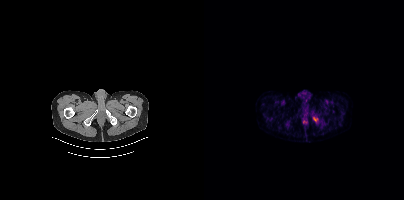
{"modality":"PSMA PET/CT","view":"axial","tracer":"[68Ga]Ga-PSMA-11","image_size":[404,200],"boxes_on":"pet_panel","coord_format":"x0,y0,x1,y1","lesion_bboxes":[[313,118,317,120]]}